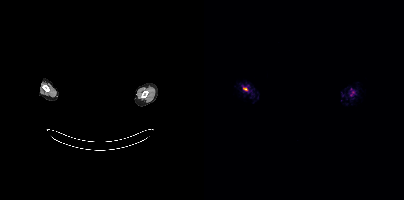
Coordinates are pixels of the whole 404×200 image, on the PET (right) panel. PSMA-avid tumor lesion bounding box (x0,y0,x1,y1): [243,88,247,90].
deidentification: head region blacked out before release | modality: PSMA PET/CT | tracer: 18F-PSMA | view: axial